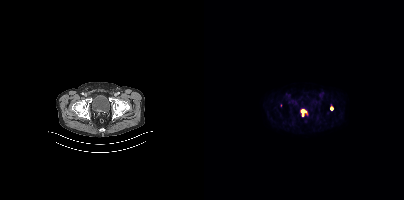
Technique: Paired axial CT (left) and PSMA PET (right), 18F tracer. acquired on Siemens Biograph mCT Flow 20. slice position z = -1414 mm. PET matrix 200×200, 4.1 mm in-plane voxel size.
Findings: Coordinates are pixels of the whole 404×200 image, on the PET (right) panel. (showing 2 of 4 foci) PSMA-avid tumor lesion bounding box (x1, y1, x2, y2): x1=305 y1=111 x2=307 y2=115. Small PSMA-avid focus (2 to 4 PET voxels across) near (center x, center y): (331, 107).